- Paired axial CT (left) and PSMA PET (right), [18F]PSMA-1007 tracer
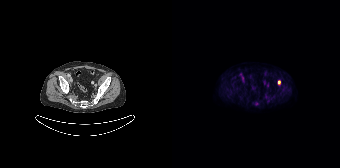
Findings: Coordinates are pixels of the whole 340×168 image, on the PET (right) panel. Small PSMA-avid focus (2 to 4 PET voxels across) near (center x, center y): (279, 82).